- Two-panel axial: CT | PSMA PET, [18F]PSMA-1007 tracer
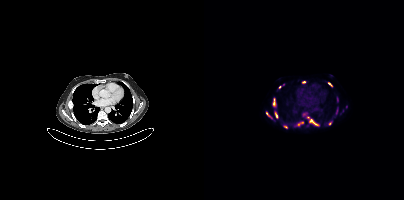
Findings: Coordinates are pixels of the whole 404×200 image, on the PET (right) panel. (showing 13 of 17 foci) PSMA-avid tumor lesion bounding boxes (x0, y0)-(x1, y1): (309, 120)-(316, 124) | (294, 122)-(303, 127) | (273, 98)-(275, 105) | (275, 113)-(277, 118). Small PSMA-avid foci (2 to 4 PET voxels across) near (center x, center y): (285, 126) | (330, 123) | (329, 84) | (280, 87) | (266, 113) | (305, 114) | (283, 84) | (337, 99) | (307, 116).